Paired axial CT (left) and PSMA PET (right), 18F-PSMA tracer. PET matrix 200×200, 4.1 mm in-plane voxel size.
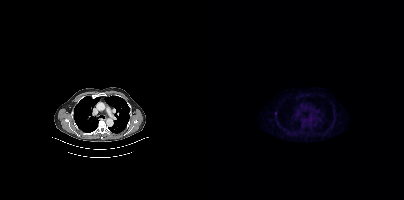
No PSMA-avid tumor lesions on this slice.